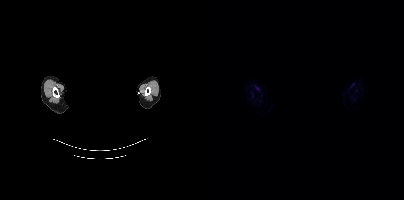
{"image_size":[404,200],"boxes_on":"pet_panel","coord_format":"x0,y0,x1,y1","psma_avid_lesions":false,"modality":"PSMA PET/CT","view":"axial","tracer":"18F-PSMA","redaction":"face masked with black rectangle"}